Technique: Two-panel axial: CT | PSMA PET, 18F tracer. acquired on Siemens Biograph mCT Flow 20. slice position z = -294 mm. PET matrix 200×200, 4.1 mm in-plane voxel size.
Note: A rectangular block over the head has been blanked out for de-identification.
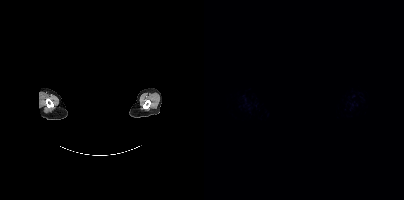
Findings: No tumor lesions annotated on this slice.